Technique: Paired axial CT (left) and PSMA PET (right), [18F]PSMA-1007 tracer. slice 259 of 381. PET matrix 200×200, 4.1 mm in-plane voxel size.
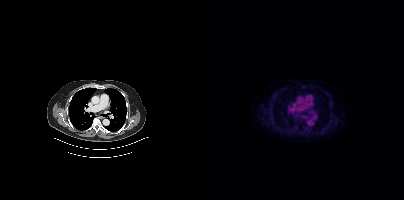
Findings: This slice has no annotated PSMA-avid lesion.